Two-panel axial: CT | PSMA PET, 18F-PSMA tracer. PET matrix 200×200, 4.1 mm in-plane voxel size.
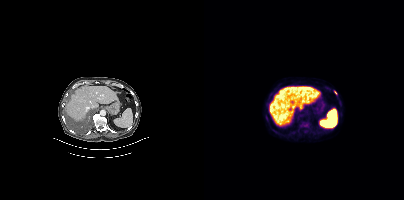
Coordinates are pixels of the whole 404×200 image, on the PET (right) panel. (showing 2 of 3 foci) PSMA-avid tumor lesion bounding boxes (x0, y0)-(x1, y1): (301, 123)-(308, 126) / (334, 90)-(337, 94).